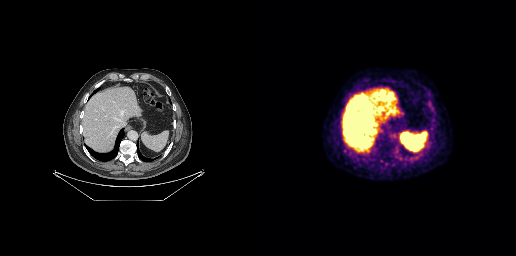
Negative for PSMA-avid disease on this slice.